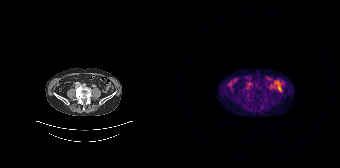
Paired axial CT (left) and PSMA PET (right), 68Ga-PSMA tracer. No tumor lesions annotated on this slice.